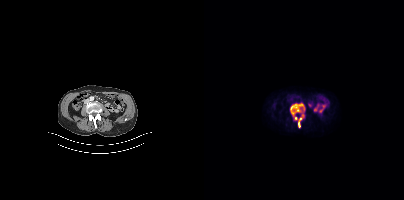
{"image_size":[404,200],"boxes_on":"pet_panel","coord_format":"x0,y0,x1,y1","lesion_bboxes":[[290,103,304,128]],"modality":"PSMA PET/CT","view":"axial","tracer":"18F"}